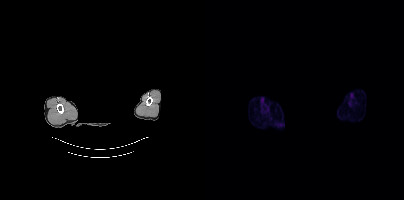
No tumor lesions annotated on this slice.
Privacy masking over the head, with the pixels inside a rectangle set to black.